Two-panel axial: CT | PSMA PET, 18F-PSMA tracer. Acquired on Siemens Biograph mCT Flow 20. Slice 2 of 377.
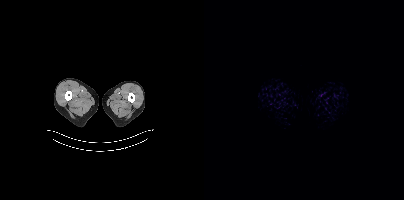
This slice has no annotated PSMA-avid lesion.